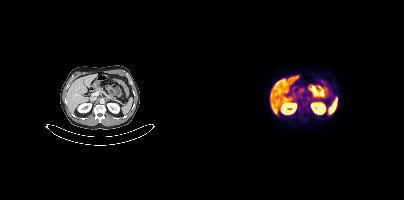
Two-panel axial: CT | PSMA PET, [18F]PSMA-1007 tracer. Slice position z = -1382 mm. PET matrix 200×200, 4.1 mm in-plane voxel size. No PSMA-avid tumor lesions on this slice.